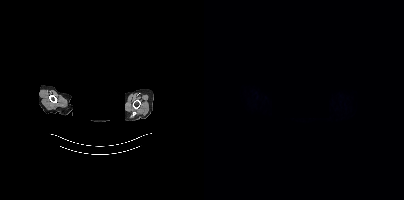
Any black rectangle over the head is a privacy mask, not anatomy.
This slice has no annotated PSMA-avid lesion.